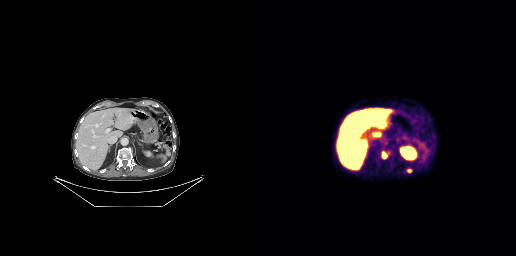
Paired axial CT (left) and PSMA PET (right), 18F-PSMA tracer. Slice position z = -413 mm. PET matrix 256×256, 2.7 mm in-plane voxel size.
Coordinates are pixels of the whole 516×256 image, on the PET (right) panel. PSMA-avid tumor lesion bounding boxes:
| # | x0 | y0 | x1 | y1 |
|---|---|---|---|---|
| 1 | 382 | 152 | 386 | 158 |
| 2 | 406 | 168 | 412 | 172 |